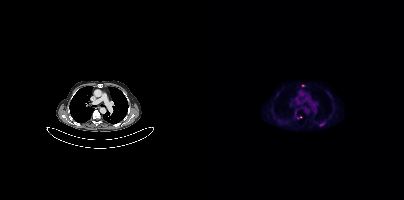
Technique: Two-panel axial: CT | PSMA PET, 18F-PSMA tracer. slice position z = -378 mm. PET matrix 200×200, 4.1 mm in-plane voxel size.
Findings: Coordinates are pixels of the whole 404×200 image, on the PET (right) panel. (showing 2 of 3 foci) PSMA-avid tumor lesion bounding box (x0, y0)-(x1, y1): (319, 122)-(325, 126). Small PSMA-avid focus (2 to 4 PET voxels across) near (center x, center y): (302, 85).